Technique: Paired axial CT (left) and PSMA PET (right), 18F-PSMA tracer. acquired on Siemens Biograph mCT Flow 20. slice position z = -1296 mm.
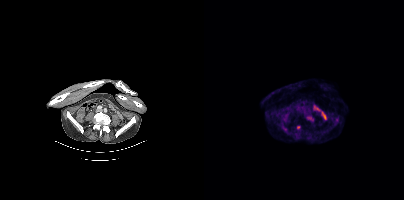
Findings: Coordinates are pixels of the whole 404×200 image, on the PET (right) panel. PSMA-avid tumor lesion bounding boxes (x1, y1, x2, y2): x1=307 y1=117 x2=312 y2=120; x1=283 y1=127 x2=287 y2=131. Small PSMA-avid focus (2 to 4 PET voxels across) near (center x, center y): (298, 127).